Two-panel axial: CT | PSMA PET, 68Ga-PSMA tracer. Slice 321 of 429.
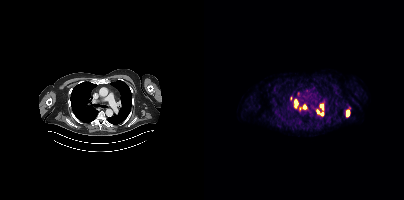
Coordinates are pixels of the whole 404×200 image, on the PET (right) panel. PSMA-avid tumor lesion bounding boxes:
| # | x0 | y0 | x1 | y1 |
|---|---|---|---|---|
| 1 | 295 | 100 | 297 | 107 |
| 2 | 346 | 110 | 349 | 115 |
Small PSMA-avid foci (2 to 4 PET voxels across) near (center x, center y): (298, 93); (291, 98); (321, 105); (304, 106); (317, 111); (322, 114); (300, 109).